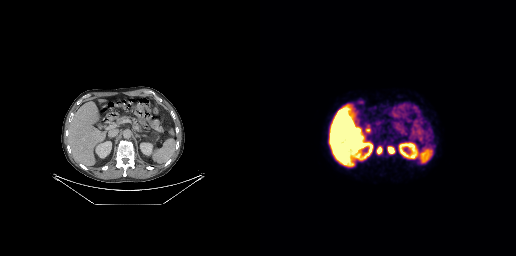
Coordinates are pixels of the whole 516×256 image, on the PET (right) panel. PSMA-avid tumor lesion bounding boxes:
| # | x0 | y0 | x1 | y1 |
|---|---|---|---|---|
| 1 | 387 | 145 | 395 | 154 |
| 2 | 376 | 145 | 382 | 155 |
Two-panel axial: CT | PSMA PET, 18F tracer. Slice position z = -392 mm.